Technique: Left: CT. Right: PSMA PET, same axial level, 18F tracer. acquired on Siemens Biograph mCT Flow 20. slice position z = -202 mm. PET matrix 200×200, 4.1 mm in-plane voxel size.
Note: Facial anatomy redacted by setting a rectangular region of the head to black.
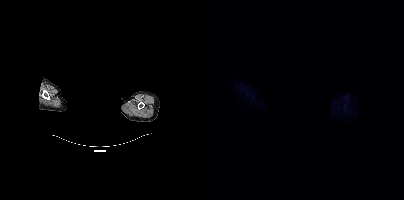
Findings: This slice has no annotated PSMA-avid lesion.